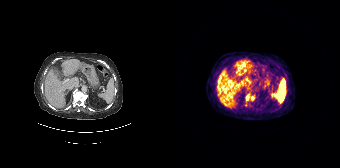
Coordinates are pixels of the whole 340×168 image, on the PET (right) panel. PSMA-avid tumor lesion bounding box (x0,y0,x1,y1): [246,94,249,100]. Small PSMA-avid focus (2 to 4 PET voxels across) near (center x, center y): (252, 98).